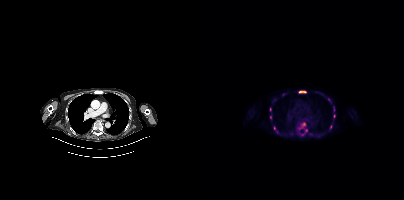
Technique: Paired axial CT (left) and PSMA PET (right), 18F-PSMA tracer. acquired on Siemens Biograph mCT Flow 20. slice 297 of 415. PET matrix 200×200, 4.1 mm in-plane voxel size.
Findings: Coordinates are pixels of the whole 404×200 image, on the PET (right) panel. (showing 13 of 15 foci) PSMA-avid tumor lesion bounding boxes (x0,y0,x1,y1): [299,122,305,129], [299,91,306,93], [269,107,271,111]. Small PSMA-avid foci (2 to 4 PET voxels across) near (center x, center y): (331, 126), (274, 127), (334, 115), (306, 130), (270, 117), (328, 99), (283, 94), (333, 107), (310, 133), (302, 134).